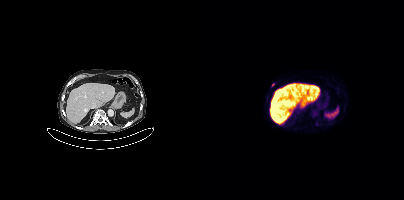
Coordinates are pixels of the whole 404×200 image, on the PET (right) panel. Small PSMA-avid focus (2 to 4 PET voxels across) near (center x, center y): (273, 84).